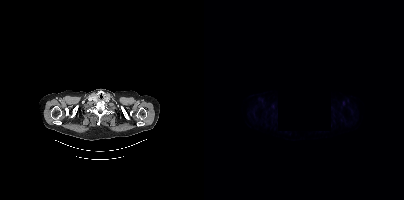
Technique: Left: CT. Right: PSMA PET, same axial level, 18F-PSMA tracer. acquired on Siemens Biograph mCT Flow 20.
Note: A block of pixels was blacked out before release to protect privacy.
Findings: No tumor lesions annotated on this slice.